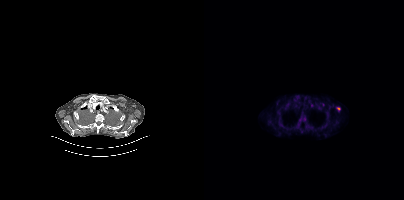
Two-panel axial: CT | PSMA PET, 18F tracer. PET matrix 200×200, 4.1 mm in-plane voxel size. Coordinates are pixels of the whole 404×200 image, on the PET (right) panel. Small PSMA-avid foci (2 to 4 PET voxels across) near (center x, center y): (304, 119); (312, 105); (338, 108); (323, 104).